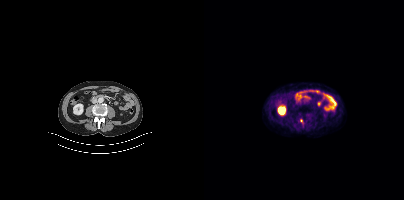
Only PSMA-avid lesion pieces thinner than 2 PET voxels on this slice (not listed).